Technique: Two-panel axial: CT | PSMA PET, 18F tracer. acquired on GE Discovery 690. slice 113 of 263.
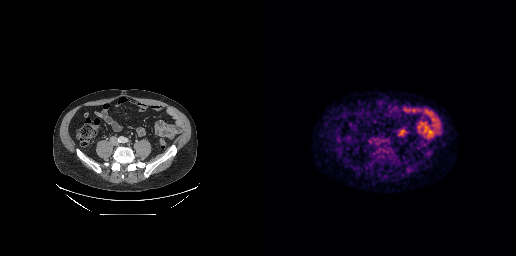
Findings: Negative for PSMA-avid disease on this slice.